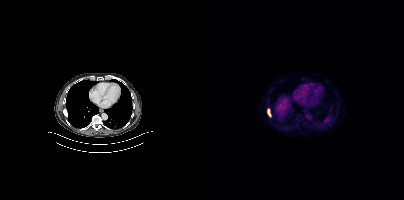
Coordinates are pixels of the whole 404×200 image, on the PET (right) panel. PSMA-avid tumor lesion bounding box (x1, y1, x2, y2): x1=267 y1=109 x2=270 y2=116. Left: CT. Right: PSMA PET, same axial level, 18F-PSMA tracer. Slice position z = -599 mm.